- Two-panel axial: CT | PSMA PET, [18F]PSMA-1007 tracer
- acquired on GE Discovery 690
- slice 269 of 299
- any black rectangle here is a de-identification mask
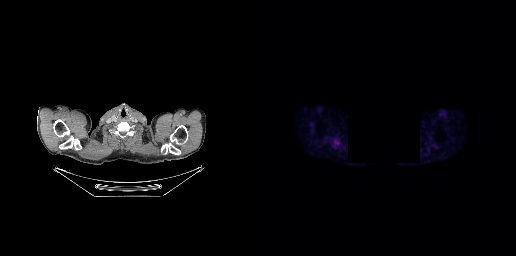
Findings: This slice has no annotated PSMA-avid lesion.